Technique: Paired axial CT (left) and PSMA PET (right), [18F]PSMA-1007 tracer. PET matrix 168×168, 4.1 mm in-plane voxel size.
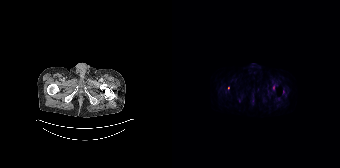
Findings: Coordinates are pixels of the whole 340×168 image, on the PET (right) panel. (showing 3 of 4 foci) PSMA-avid tumor lesion bounding box (x0,y0,x1,y1): [273,85,274,89]. Small PSMA-avid foci (2 to 4 PET voxels across) near (center x, center y): (239, 100) (228, 87).